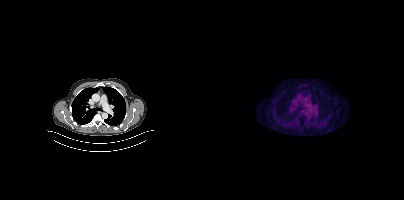
modality: PSMA PET/CT | tracer: 18F-PSMA | view: axial
No PSMA-avid tumor lesions on this slice.